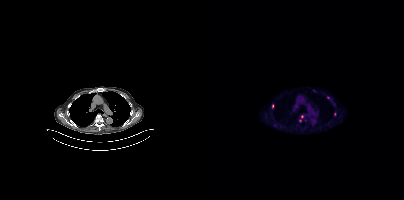
Coordinates are pixels of the whole 404×200 image, on the PET (right) panel. (showing 5 of 6 foci) Small PSMA-avid foci (2 to 4 PET voxels across) near (center x, center y): (272, 105) / (302, 116) / (334, 114) / (328, 97) / (300, 120). Left: CT. Right: PSMA PET, same axial level, 18F tracer. Slice 274 of 385. PET matrix 200×200, 4.1 mm in-plane voxel size.